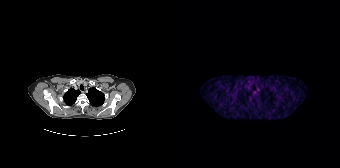
Negative for PSMA-avid disease on this slice.
modality: PSMA PET/CT | tracer: 68Ga | view: axial | PET matrix: 168×168